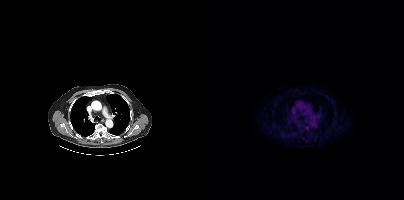
Technique: Two-panel axial: CT | PSMA PET, 18F-PSMA tracer. slice position z = -496 mm.
Findings: This slice has no annotated PSMA-avid lesion.